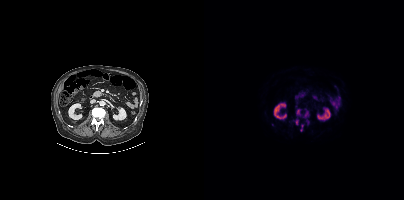
{"modality":"PSMA PET/CT","view":"axial","tracer":"18F","image_size":[404,200],"boxes_on":"pet_panel","coord_format":"x0,y0,x1,y1","lesion_bboxes":[[296,109,300,116],[303,109,309,117],[295,119,298,125],[300,124,303,131],[306,120,309,124]]}